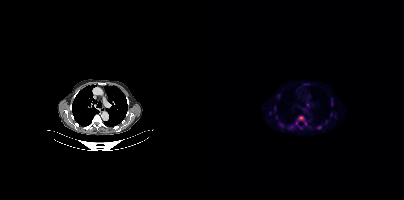
Left: CT. Right: PSMA PET, same axial level, 18F tracer. Acquired on Siemens Biograph mCT Flow 20. Slice 266 of 375. PET matrix 200×200, 4.1 mm in-plane voxel size. Coordinates are pixels of the whole 404×200 image, on the PET (right) panel. (showing 10 of 12 foci) PSMA-avid tumor lesion bounding boxes (x0, y0)-(x1, y1): (298, 116)-(304, 120) | (274, 106)-(276, 110). Small PSMA-avid foci (2 to 4 PET voxels across) near (center x, center y): (270, 113) | (319, 127) | (305, 123) | (291, 127) | (307, 104) | (276, 116) | (281, 124) | (296, 122).